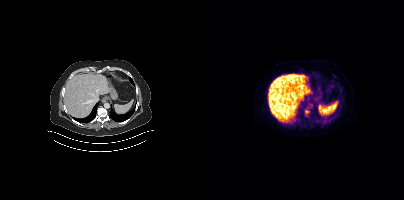
Left: CT. Right: PSMA PET, same axial level, [18F]PSMA-1007 tracer. PET matrix 200×200, 4.1 mm in-plane voxel size. Coordinates are pixels of the whole 404×200 image, on the PET (right) panel. Small PSMA-avid focus (2 to 4 PET voxels across) near (center x, center y): (306, 111).